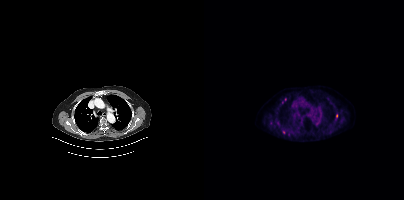
Paired axial CT (left) and PSMA PET (right), 18F-PSMA tracer. Slice position z = -1049 mm. Coordinates are pixels of the whole 404×200 image, on the PET (right) panel. (showing 3 of 4 foci) Small PSMA-avid foci (2 to 4 PET voxels across) near (center x, center y): (283, 132), (285, 99), (282, 102).